- Left: CT. Right: PSMA PET, same axial level, 68Ga tracer
- acquired on Siemens Biograph 64-4R TruePoint
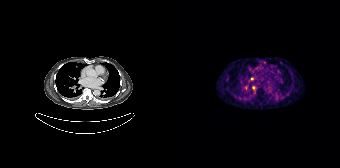
Findings: Coordinates are pixels of the whole 340×168 image, on the PET (right) panel. Small PSMA-avid foci (2 to 4 PET voxels across) near (center x, center y): (253, 87) / (252, 78) / (264, 62).